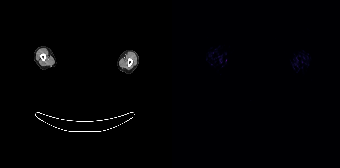
Findings: No PSMA-avid tumor lesions on this slice.
- face de-identified by blanking a block of the head
- Left: CT. Right: PSMA PET, same axial level, 18F tracer